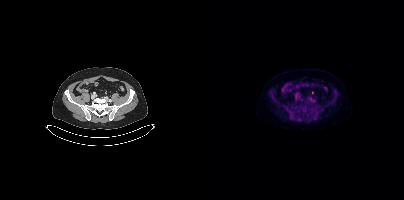
{"image_size":[404,200],"boxes_on":"pet_panel","coord_format":"x0,y0,x1,y1","lesion_bboxes":[],"small_foci_centers":[[312,92]],"modality":"PSMA PET/CT","view":"axial","tracer":"[18F]PSMA-1007"}